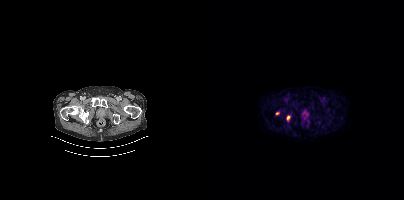
{"image_size":[404,200],"boxes_on":"pet_panel","coord_format":"x0,y0,x1,y1","lesion_bboxes":[[286,115,290,121]],"small_foci_centers":[[277,113]],"modality":"PSMA PET/CT","view":"axial","tracer":"18F-PSMA"}